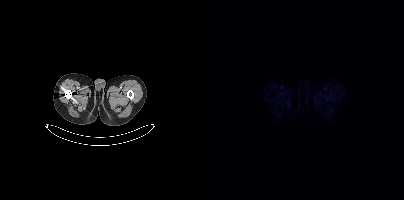
No PSMA-avid tumor lesions on this slice. Left: CT. Right: PSMA PET, same axial level, 18F-PSMA tracer. Acquired on Siemens Biograph mCT Flow 20. PET matrix 200×200, 4.1 mm in-plane voxel size.